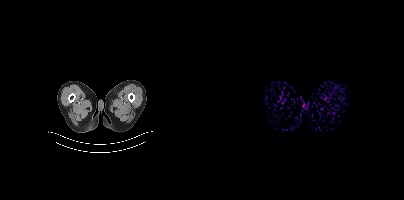
Left: CT. Right: PSMA PET, same axial level, 68Ga-PSMA tracer. PET matrix 200×200, 4.1 mm in-plane voxel size. No tumor lesions annotated on this slice.